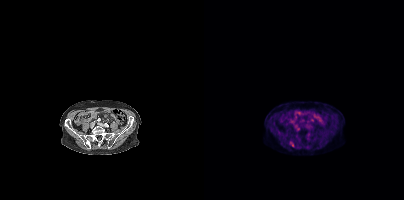
{"modality":"PSMA PET/CT","view":"axial","tracer":"18F","image_size":[404,200],"boxes_on":"pet_panel","coord_format":"x0,y0,x1,y1","lesion_bboxes":[[289,142,294,147]],"small_foci_centers":[[298,128]]}